Paired axial CT (left) and PSMA PET (right), 18F tracer. Slice 3 of 299.
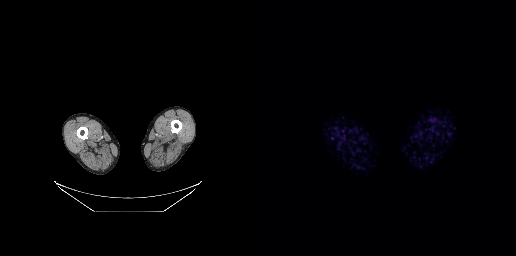
Negative for PSMA-avid disease on this slice.